- Left: CT. Right: PSMA PET, same axial level, [68Ga]Ga-PSMA-11 tracer
- acquired on Siemens Biograph mCT Flow 20
- slice 113 of 373
- PET matrix 200×200, 4.1 mm in-plane voxel size
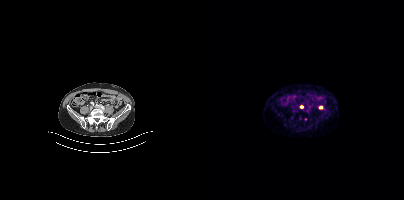
Findings: Coordinates are pixels of the whole 404×200 image, on the PET (right) panel. Small PSMA-avid foci (2 to 4 PET voxels across) near (center x, center y): (301, 106) / (320, 107).